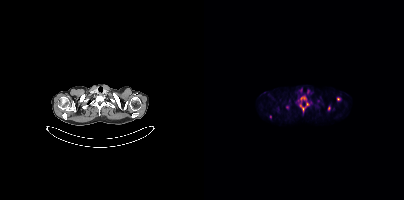
Coordinates are pixels of the whole 404×200 image, on the PET (right) panel. (showing 7 of 8 foci) PSMA-avid tumor lesion bounding boxes (x1, y1, x2, y2): x1=298 y1=95 x2=309 y2=112; x1=328 y1=106 x2=330 y2=110. Small PSMA-avid foci (2 to 4 PET voxels across) near (center x, center y): (338, 99); (308, 91); (286, 107); (270, 116); (318, 100).
modality: PSMA PET/CT | tracer: 18F-PSMA | view: axial | PET matrix: 200×200